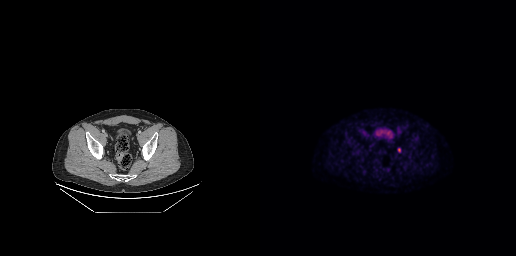
Left: CT. Right: PSMA PET, same axial level, [18F]PSMA-1007 tracer. Acquired on GE Discovery 690. Slice position z = -655 mm. PET matrix 256×256, 2.7 mm in-plane voxel size.
Coordinates are pixels of the whole 516×256 image, on the PET (right) panel. PSMA-avid tumor lesion bounding boxes:
| # | x0 | y0 | x1 | y1 |
|---|---|---|---|---|
| 1 | 398 | 148 | 400 | 152 |